deidentification: privacy mask over head | modality: PSMA PET/CT | tracer: 68Ga-PSMA | view: axial | PET matrix: 256×256
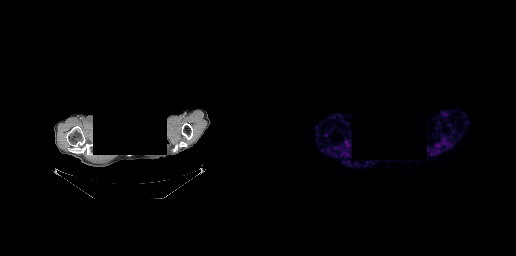
No PSMA-avid tumor lesions on this slice.